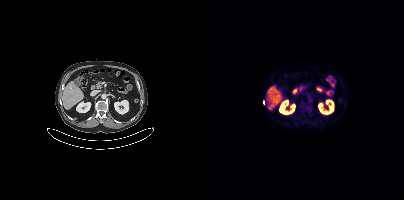
Coordinates are pixels of the whole 404×200 image, on the PET (right) panel. Small PSMA-avid foci (2 to 4 PET voxels across) near (center x, center y): (263, 102); (307, 106).